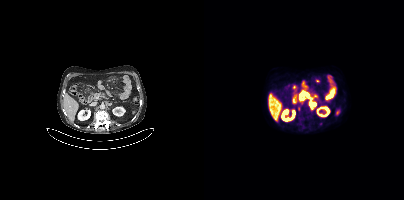
modality: PSMA PET/CT | tracer: [18F]PSMA-1007 | view: axial
Coordinates are pixels of the whole 404×200 image, on the PET (right) panel. PSMA-avid tumor lesion bounding boxes (x0,y0,x1,y1): [309,101,316,108]; [300,92,308,97]. Small PSMA-avid foci (2 to 4 PET voxels across) near (center x, center y): (301, 102); (298, 108).